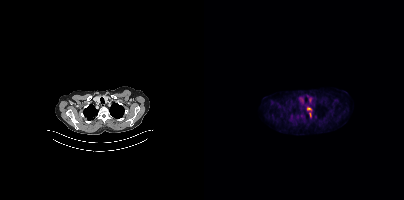
Findings: Coordinates are pixels of the whole 404×200 image, on the PET (right) panel. PSMA-avid tumor lesion bounding box (x1, y1, x2, y2): x1=307 y1=107 x2=311 y2=117.
Technique: Two-panel axial: CT | PSMA PET, 18F-PSMA tracer. acquired on Siemens Biograph mCT Flow 20.